modality: PSMA PET/CT | tracer: 18F | view: axial | PET matrix: 168×168
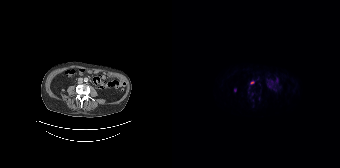
Coordinates are pixels of the whole 340×168 image, on the PET (right) panel. (showing 5 of 9 foci) PSMA-avid tumor lesion bounding box (x0, y0)-(x1, y1): (250, 81)-(254, 84). Small PSMA-avid foci (2 to 4 PET voxels across) near (center x, center y): (235, 89); (253, 105); (252, 94); (259, 97).